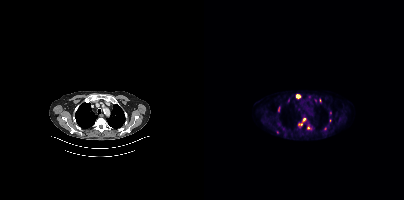
Left: CT. Right: PSMA PET, same axial level, 18F tracer. Coordinates are pixels of the whole 404×200 image, on the PET (right) panel. (showing 3 of 5 foci) PSMA-avid tumor lesion bounding boxes (x0,y0,x1,y1): [298,118,306,125], [296,94,300,97]. Small PSMA-avid focus (2 to 4 PET voxels across) near (center x, center y): (308, 127).